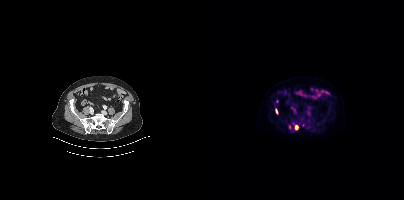
Coordinates are pixels of the whole 404×200 image, on the PET (right) panel. (showing 4 of 5 foci) PSMA-avid tumor lesion bounding boxes (x0, y0)-(x1, y1): (295, 125)-(298, 130); (276, 109)-(277, 113). Small PSMA-avid foci (2 to 4 PET voxels across) near (center x, center y): (289, 127); (276, 101).
modality: PSMA PET/CT | tracer: 18F | view: axial | PET matrix: 200×200